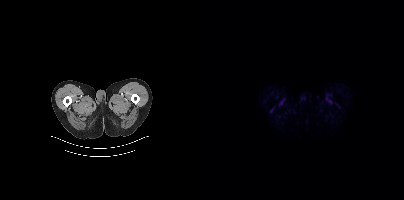
Negative for PSMA-avid disease on this slice.